modality: PSMA PET/CT | tracer: 18F-PSMA | view: axial
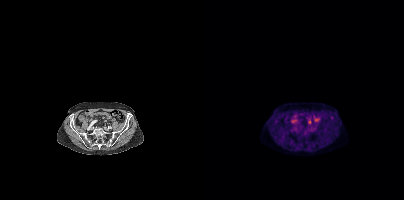
Coordinates are pixels of the whole 404×200 image, on the PET (right) panel. Small PSMA-avid focus (2 to 4 PET voxels across) near (center x, center y): (332, 117).